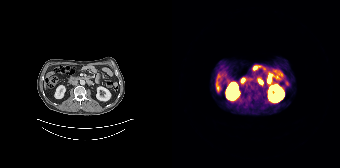
No tumor lesions annotated on this slice.
modality: PSMA PET/CT | tracer: 68Ga-PSMA | view: axial | PET matrix: 168×168